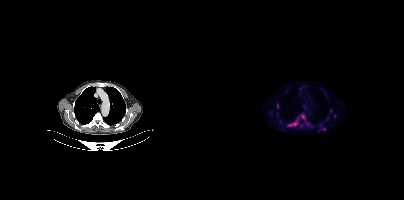
Left: CT. Right: PSMA PET, same axial level, [18F]PSMA-1007 tracer. Acquired on Siemens Biograph mCT Flow 20. PET matrix 200×200, 4.1 mm in-plane voxel size. Coordinates are pixels of the whole 404×200 image, on the PET (right) panel. (showing 9 of 12 foci) PSMA-avid tumor lesion bounding boxes (x0, y0)-(x1, y1): (289, 117)-(299, 126); (301, 114)-(305, 119); (277, 104)-(278, 108). Small PSMA-avid foci (2 to 4 PET voxels across) near (center x, center y): (330, 110); (307, 124); (324, 129); (270, 112); (334, 116); (301, 125).